Technique: Paired axial CT (left) and PSMA PET (right), 68Ga tracer.
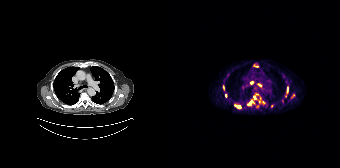
Findings: Coordinates are pixels of the whole 340×168 image, on the PET (right) panel. (showing 9 of 10 foci) PSMA-avid tumor lesion bounding box (x0, y0)-(x1, y1): (235, 105)-(240, 108). Small PSMA-avid foci (2 to 4 PET voxels across) near (center x, center y): (250, 102) / (272, 105) / (257, 106) / (259, 85) / (251, 82) / (223, 87) / (254, 97) / (225, 95).